modality: PSMA PET/CT | tracer: [18F]PSMA-1007 | view: axial | PET matrix: 200×200
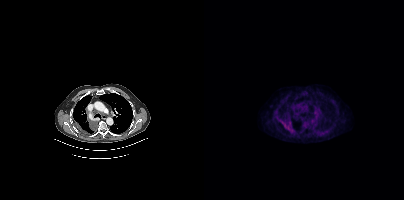
Coordinates are pixels of the whole 404×200 image, on the PET (right) panel. PSMA-avid tumor lesion bounding boxes (x1, y1, x2, y2): x1=287 y1=125 x2=293 y2=131; x1=280 y1=120 x2=285 y2=125.